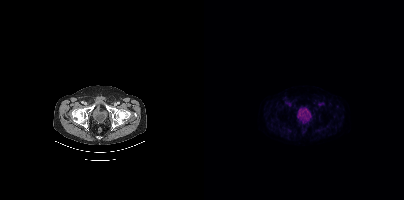
{"modality":"PSMA PET/CT","view":"axial","tracer":"18F-PSMA","image_size":[404,200],"boxes_on":"pet_panel","coord_format":"x0,y0,x1,y1","psma_avid_lesions":false}